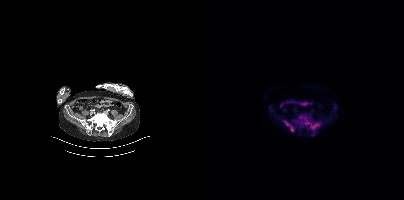
{"modality":"PSMA PET/CT","view":"axial","tracer":"18F","image_size":[404,200],"boxes_on":"pet_panel","coord_format":"x0,y0,x1,y1","lesion_bboxes":[[309,122,320,130],[284,121,293,131],[298,114,303,119],[305,119,308,123]],"small_foci_centers":[[295,123],[300,124]]}